- Two-panel axial: CT | PSMA PET, [68Ga]Ga-PSMA-11 tracer
- slice position z = -342 mm
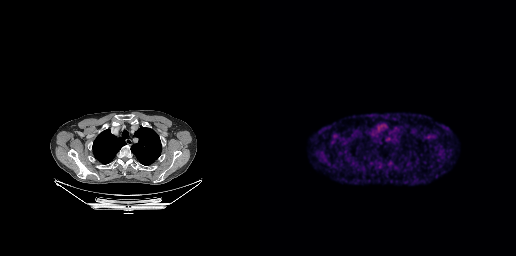
Findings: Negative for PSMA-avid disease on this slice.